Left: CT. Right: PSMA PET, same axial level, 18F-PSMA tracer. Acquired on Siemens Biograph mCT Flow 20.
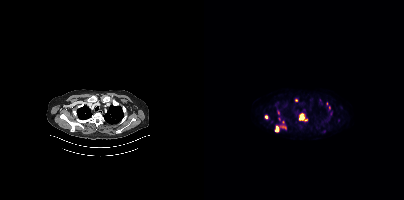
Coordinates are pixels of the whole 404×200 image, on the PET (right) panel. (showing 6 of 10 foci) PSMA-avid tumor lesion bounding boxes (x1, y1, x2, y2): x1=299 y1=113 x2=307 y2=121 | x1=275 y1=125 x2=279 y2=132 | x1=326 y1=102 x2=330 y2=109 | x1=282 y1=126 x2=286 y2=128. Small PSMA-avid foci (2 to 4 PET voxels across) near (center x, center y): (266, 116) | (296, 100).